modality: PSMA PET/CT | tracer: [18F]PSMA-1007 | view: axial
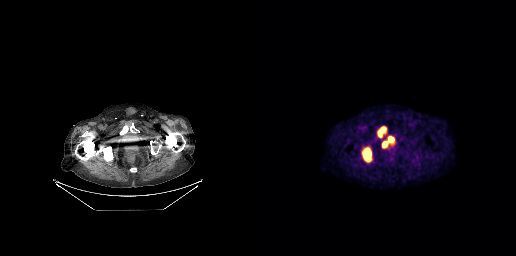
Coordinates are pixels of the whole 516×256 image, on the PET (right) panel. PSMA-avid tumor lesion bounding boxes (x0,y0,x1,y1): [363,148,371,161]; [378,126,386,137].